modality: PSMA PET/CT | tracer: 18F-PSMA | view: axial | PET matrix: 200×200
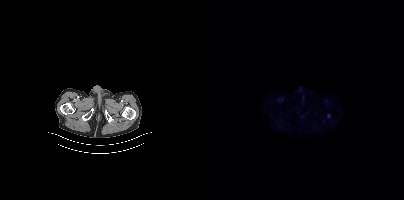
Coordinates are pixels of the whole 404×200 image, on the PET (right) panel. Small PSMA-avid focus (2 to 4 PET voxels across) near (center x, center y): (328, 115).